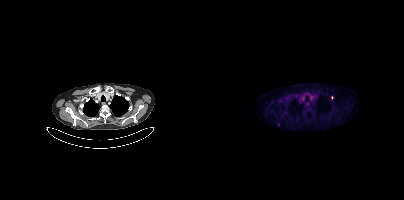
- Paired axial CT (left) and PSMA PET (right), 18F-PSMA tracer
- slice 322 of 401
Findings: Coordinates are pixels of the whole 404×200 image, on the PET (right) panel. (showing 1 of 2 foci) Small PSMA-avid focus (2 to 4 PET voxels across) near (center x, center y): (278, 124).